Technique: Two-panel axial: CT | PSMA PET, [68Ga]Ga-PSMA-11 tracer. acquired on Siemens Biograph 64-4R TruePoint.
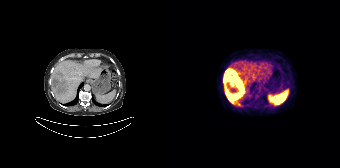
Findings: Coordinates are pixels of the whole 340×168 image, on the PET (right) panel. PSMA-avid tumor lesion bounding box (x0,y0,x1,y1): [223,70,243,103]. Small PSMA-avid focus (2 to 4 PET voxels across) near (center x, center y): (237, 104).